Paired axial CT (left) and PSMA PET (right), 68Ga tracer. Slice 175 of 299. PET matrix 256×256, 2.7 mm in-plane voxel size.
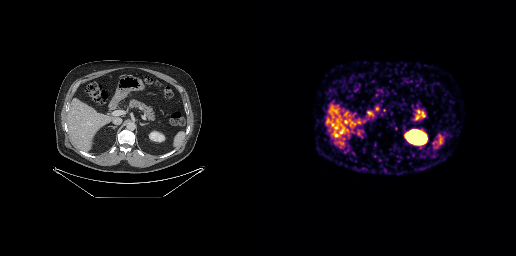
Coordinates are pixels of the whole 516×256 image, on the PET (right) panel. PSMA-avid tumor lesion bounding boxes:
| # | x0 | y0 | x1 | y1 |
|---|---|---|---|---|
| 1 | 367 | 111 | 373 | 115 |